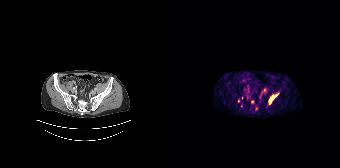
{"image_size":[340,168],"boxes_on":"pet_panel","coord_format":"x0,y0,x1,y1","partial":true,"lesion_bboxes":[[269,96,273,103]],"small_foci_centers":[[276,94],[264,90],[238,100]],"modality":"PSMA PET/CT","view":"axial","tracer":"68Ga"}